modality: PSMA PET/CT | tracer: 18F-PSMA | view: axial
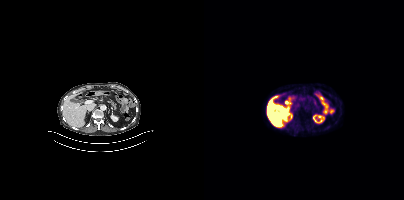
No tumor lesions annotated on this slice.